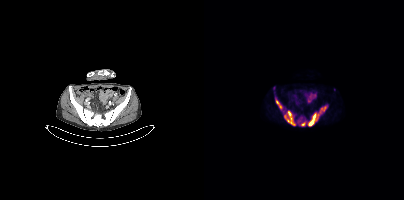
{"modality":"PSMA PET/CT","view":"axial","tracer":"18F-PSMA","image_size":[404,200],"boxes_on":"pet_panel","coord_format":"x0,y0,x1,y1","partial":true,"lesion_bboxes":[[275,97,295,125],[300,106,327,126]],"small_foci_centers":[[299,121]]}